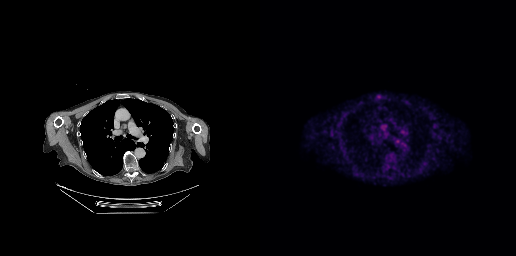
- Paired axial CT (left) and PSMA PET (right), [18F]PSMA-1007 tracer
- acquired on GE Discovery 690
- slice position z = -264 mm
Findings: Coordinates are pixels of the whole 516×256 image, on the PET (right) panel. PSMA-avid tumor lesion bounding boxes (x0,y0,x1,y1): [380,124,387,130]; [383,134,387,138].